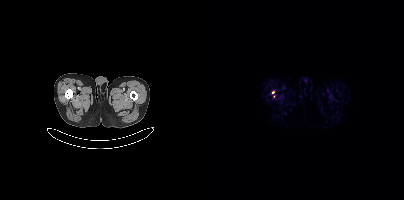
- Two-panel axial: CT | PSMA PET, [18F]PSMA-1007 tracer
- slice 13 of 419
- PET matrix 200×200, 4.1 mm in-plane voxel size
Findings: Coordinates are pixels of the whole 404×200 image, on the PET (right) panel. (showing 1 of 2 foci) Small PSMA-avid focus (2 to 4 PET voxels across) near (center x, center y): (273, 92).